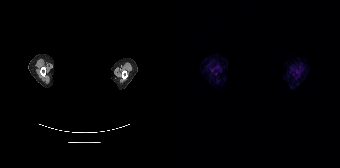
modality: PSMA PET/CT | tracer: 68Ga-PSMA | view: axial | PET matrix: 168×168 | deidentification: face masked with black rectangle
No tumor lesions annotated on this slice.